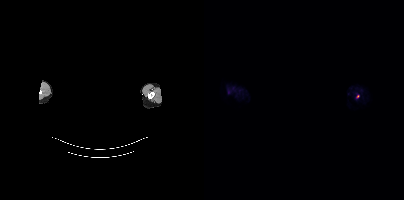
Coordinates are pixels of the whole 404×200 image, on the PET (right) panel. Small PSMA-avid focus (2 to 4 PET voxels across) near (center x, center y): (357, 96). Two-panel axial: CT | PSMA PET, 18F tracer. Slice position z = -826 mm. Facial anatomy redacted by setting a rectangular region of the head to black.